Left: CT. Right: PSMA PET, same axial level, [18F]PSMA-1007 tracer. Acquired on Siemens Biograph mCT Flow 20. Slice 268 of 403. PET matrix 200×200, 4.1 mm in-plane voxel size.
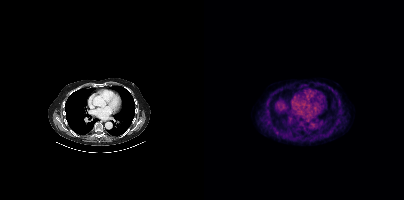
Negative for PSMA-avid disease on this slice.